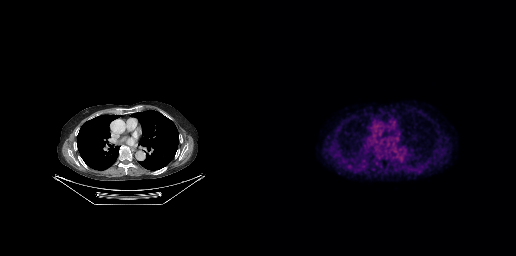
{"modality":"PSMA PET/CT","view":"axial","tracer":"18F","image_size":[516,256],"boxes_on":"pet_panel","coord_format":"x0,y0,x1,y1","psma_avid_lesions":false}